Left: CT. Right: PSMA PET, same axial level, 18F-PSMA tracer. Slice 12 of 407.
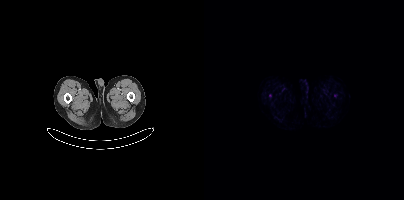
Only PSMA-avid lesion pieces thinner than 2 PET voxels on this slice (not listed).